Two-panel axial: CT | PSMA PET, 18F tracer. Slice position z = -1278 mm. PET matrix 200×200, 4.1 mm in-plane voxel size.
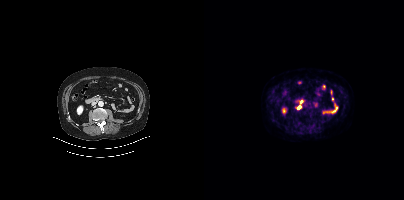
Coordinates are pixels of the whole 404×200 image, on the PET (right) panel. (showing 1 of 2 foci) PSMA-avid tumor lesion bounding box (x0,y0,x1,y1): [297,106,301,109].